Technique: Paired axial CT (left) and PSMA PET (right), 18F tracer. acquired on Siemens Biograph mCT Flow 20. PET matrix 200×200, 4.1 mm in-plane voxel size.
Note: The face region was removed for patient privacy by blanking a rectangle over the head.
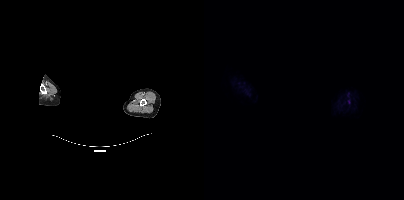
Findings: No tumor lesions annotated on this slice.